- Two-panel axial: CT | PSMA PET, 68Ga-PSMA tracer
- slice 50 of 409
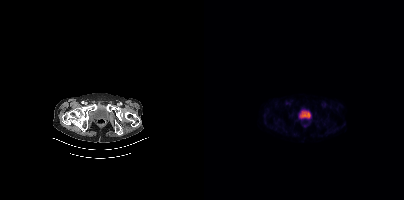
Findings: Negative for PSMA-avid disease on this slice.